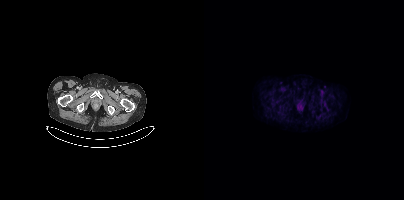
Technique: Left: CT. Right: PSMA PET, same axial level, 18F tracer.
Findings: No PSMA-avid tumor lesions on this slice.